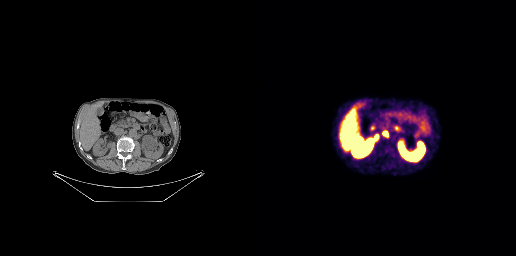
Two-panel axial: CT | PSMA PET, [68Ga]Ga-PSMA-11 tracer. Acquired on GE Discovery 690. Slice 105 of 227. PET matrix 256×256, 2.7 mm in-plane voxel size.
Coordinates are pixels of the whole 516×256 image, on the PET (right) panel. PSMA-avid tumor lesion bounding boxes:
| # | x0 | y0 | x1 | y1 |
|---|---|---|---|---|
| 1 | 383 | 131 | 387 | 135 |
| 2 | 375 | 135 | 378 | 139 |